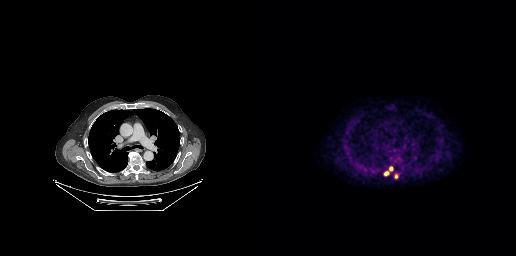
- Paired axial CT (left) and PSMA PET (right), 18F-PSMA tracer
- acquired on GE Discovery 690
Findings: Coordinates are pixels of the whole 516×256 image, on the PET (right) panel. PSMA-avid tumor lesion bounding box (x0, y0)-(x1, y1): (384, 167)-(392, 175). Small PSMA-avid focus (2 to 4 PET voxels across) near (center x, center y): (396, 176).